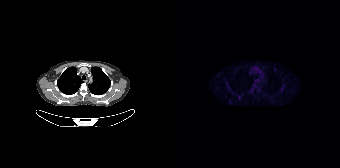
Only PSMA-avid lesion pieces thinner than 2 PET voxels on this slice (not listed).